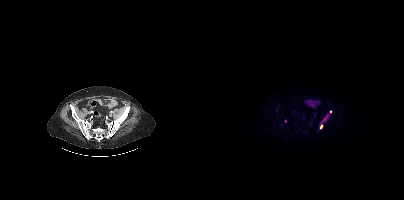
Coordinates are pixels of the whole 404×200 image, on the PET (right) panel. PSMA-avid tumor lesion bounding box (x1, y1, x2, y2): x1=320 y1=115 x2=327 y2=128. Small PSMA-avid focus (2 to 4 PET voxels across) near (center x, center y): (330, 111). Paired axial CT (left) and PSMA PET (right), 18F tracer. Slice 102 of 389. PET matrix 200×200, 4.1 mm in-plane voxel size.